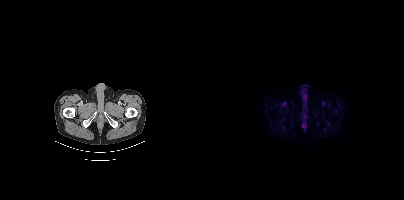
No PSMA-avid tumor lesions on this slice.